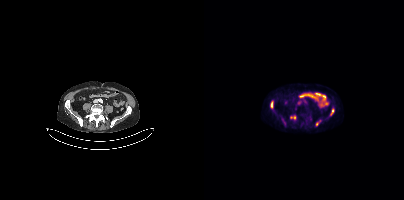
Findings: Coordinates are pixels of the whole 404×200 image, on the PET (right) panel. PSMA-avid tumor lesion bounding boxes (x0,y0,x1,y1): [290,116,295,119] [271,101,272,107] [331,109,334,113]. Small PSMA-avid focus (2 to 4 PET voxels across) near (center x, center y): (317, 123).
Technique: Two-panel axial: CT | PSMA PET, 18F-PSMA tracer. slice 118 of 373.